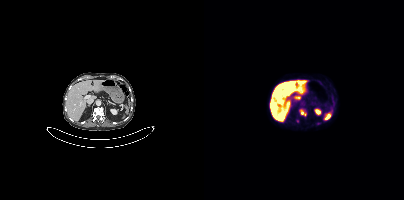
Findings: Coordinates are pixels of the whole 404×200 image, on the PET (right) panel. PSMA-avid tumor lesion bounding box (x0, y0)-(x1, y1): (300, 110)-(306, 115).
Technique: Left: CT. Right: PSMA PET, same axial level, [18F]PSMA-1007 tracer. acquired on Siemens Biograph mCT Flow 20. PET matrix 200×200, 4.1 mm in-plane voxel size.